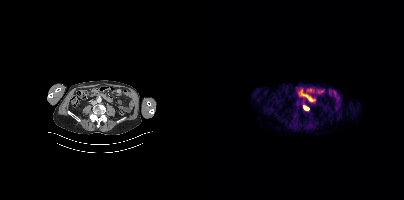
{"modality":"PSMA PET/CT","view":"axial","tracer":"18F-PSMA","image_size":[404,200],"boxes_on":"pet_panel","coord_format":"x0,y0,x1,y1","lesion_bboxes":[[303,106,309,110]]}